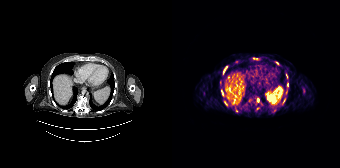
Findings: Coordinates are pixels of the whole 340×168 image, on the PET (right) panel. (showing 8 of 10 foci) PSMA-avid tumor lesion bounding boxes (x1, y1, x2, y2): x1=223 y1=66 x2=227 y2=73; x1=224 y1=101 x2=227 y2=105; x1=222 y1=91 x2=223 y2=95; x1=286 y1=74 x2=287 y2=78. Small PSMA-avid foci (2 to 4 PET voxels across) near (center x, center y): (258, 99); (287, 84); (277, 63); (284, 100).
Technique: Two-panel axial: CT | PSMA PET, 68Ga-PSMA tracer. acquired on Siemens Biograph 64-4R TruePoint.